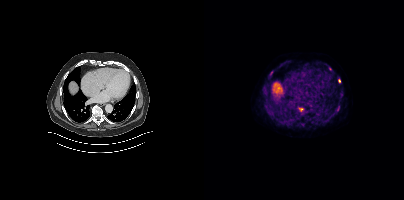
Coordinates are pixels of the whole 404×200 image, on the PET (right) panel. (showing 8 of 10 foci) PSMA-avid tumor lesion bounding boxes (x0,y0,x1,y1): [299,108,304,113]; [268,72,272,78]; [263,88,267,92]; [336,106,340,111]; [340,92,343,96]; [326,64,331,70]; [324,120,328,123]. Small PSMA-avid focus (2 to 4 PET voxels across) near (center x, center y): (270, 115).